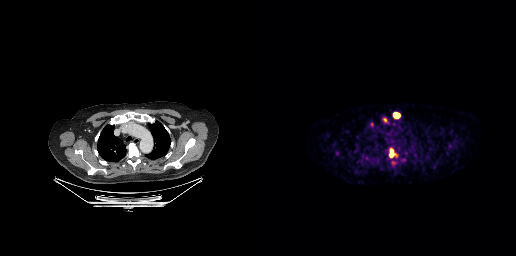
Coordinates are pixels of the whole 516×256 image, on the PET (right) panel. PSMA-avid tumor lesion bounding boxes (x0,y0,x1,y1): [389,148,395,157]; [393,112,400,118]. Small PSMA-avid focus (2 to 4 PET voxels across) near (center x, center y): (384, 119).